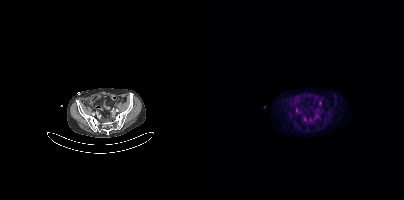
- Paired axial CT (left) and PSMA PET (right), [18F]PSMA-1007 tracer
- PET matrix 200×200, 4.1 mm in-plane voxel size
Findings: Coordinates are pixels of the whole 404×200 image, on the PET (right) panel. (showing 1 of 4 foci) Small PSMA-avid focus (2 to 4 PET voxels across) near (center x, center y): (296, 110).